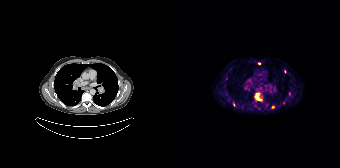
modality: PSMA PET/CT | tracer: [68Ga]Ga-PSMA-11 | view: axial
Coordinates are pixels of the whole 340×168 image, on the PET (right) panel. PSMA-avid tumor lesion bounding box (x1, y1, x2, y2): x1=254 y1=93 x2=261 y2=100. Small PSMA-avid foci (2 to 4 PET voxels across) near (center x, center y): (285, 71); (273, 107); (259, 63); (233, 104).